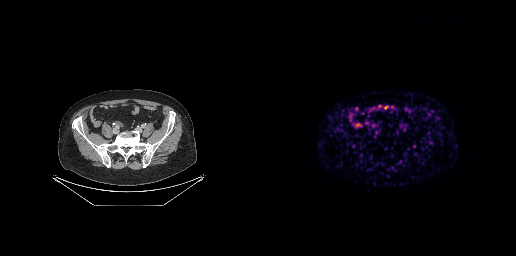
No PSMA-avid tumor lesions on this slice.
modality: PSMA PET/CT | tracer: 68Ga | view: axial